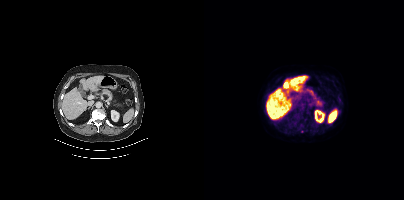
Left: CT. Right: PSMA PET, same axial level, [18F]PSMA-1007 tracer. Acquired on Siemens Biograph mCT Flow 20. Slice 246 of 464. Coordinates are pixels of the whole 404×200 image, on the PET (right) panel. (showing 5 of 6 foci) PSMA-avid tumor lesion bounding boxes (x0,y0,x1,y1): [300,110,303,114] [294,114,299,118]. Small PSMA-avid foci (2 to 4 PET voxels across) near (center x, center y): (338, 98) (290, 123) (305, 119).